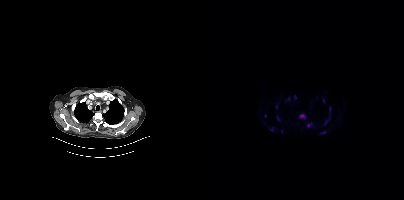
Technique: Paired axial CT (left) and PSMA PET (right), [18F]PSMA-1007 tracer. acquired on Siemens Biograph mCT Flow 20. slice 341 of 427. PET matrix 200×200, 4.1 mm in-plane voxel size.
Findings: Coordinates are pixels of the whole 404×200 image, on the PET (right) panel. (showing 9 of 13 foci) PSMA-avid tumor lesion bounding boxes (x0, y0)-(x1, y1): (298, 112)-(306, 118) / (321, 132)-(325, 133) / (329, 107)-(330, 111). Small PSMA-avid foci (2 to 4 PET voxels across) near (center x, center y): (323, 100) / (308, 125) / (295, 97) / (326, 122) / (265, 115) / (277, 118).